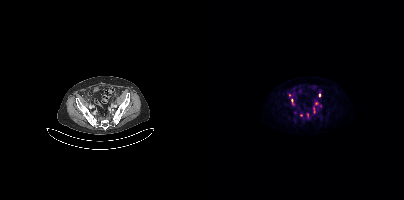
{"image_size":[404,200],"boxes_on":"pet_panel","coord_format":"x0,y0,x1,y1","partial":true,"lesion_bboxes":[[291,99,293,104],[313,107,315,113]],"small_foci_centers":[[316,103],[307,114],[301,115],[319,95]],"modality":"PSMA PET/CT","view":"axial","tracer":"18F"}